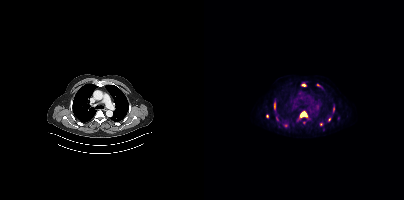
{"image_size":[404,200],"boxes_on":"pet_panel","coord_format":"x0,y0,x1,y1","lesion_bboxes":[[300,112,306,117],[274,103,275,108],[333,107,334,112]],"small_foci_centers":[[304,122],[303,85],[286,125],[318,85],[267,116],[329,119],[321,124]],"modality":"PSMA PET/CT","view":"axial","tracer":"18F-PSMA"}